Technique: Left: CT. Right: PSMA PET, same axial level, [18F]PSMA-1007 tracer.
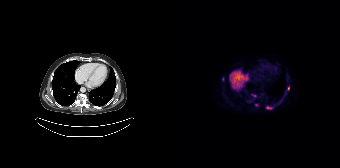
Findings: Coordinates are pixels of the whole 340×168 image, on the PET (right) panel. PSMA-avid tumor lesion bounding boxes (x0, y0)-(x1, y1): (251, 94)-(256, 96) | (266, 107)-(271, 108). Small PSMA-avid foci (2 to 4 PET voxels across) near (center x, center y): (222, 78) | (288, 88) | (256, 104).